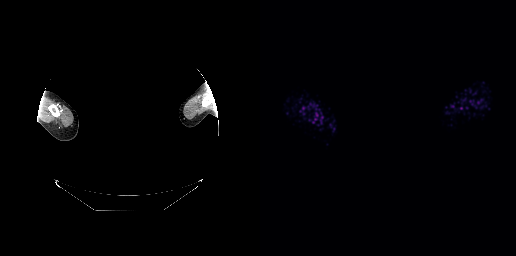
Findings: No PSMA-avid tumor lesions on this slice.
- Two-panel axial: CT | PSMA PET, 68Ga-PSMA tracer
- acquired on GE Discovery 690
- PET matrix 256×256, 2.7 mm in-plane voxel size
- privacy masking over the head, with the pixels inside a rectangle set to black